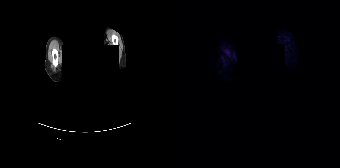
Findings: This slice has no annotated PSMA-avid lesion.
Technique: Two-panel axial: CT | PSMA PET, 68Ga-PSMA tracer. acquired on Siemens Biograph 64-4R TruePoint.
Note: The face region was removed for patient privacy by blanking a rectangle over the head.